Technique: Left: CT. Right: PSMA PET, same axial level, 18F tracer. acquired on GE Discovery 690. slice 103 of 263. PET matrix 256×256, 2.7 mm in-plane voxel size.
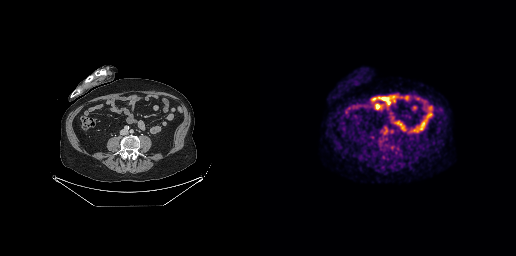
Findings: No PSMA-avid tumor lesions on this slice.